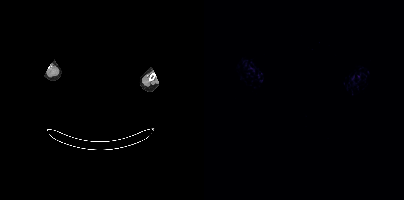
{"modality":"PSMA PET/CT","view":"axial","tracer":"[18F]PSMA-1007","image_size":[404,200],"boxes_on":"pet_panel","coord_format":"x0,y0,x1,y1","psma_avid_lesions":false,"redaction":"face masked with black rectangle"}